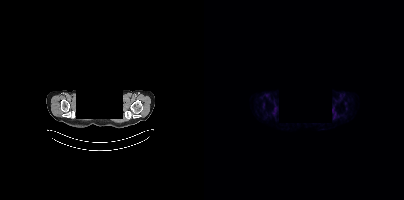
- Two-panel axial: CT | PSMA PET, [68Ga]Ga-PSMA-11 tracer
- slice 348 of 389
- PET matrix 200×200, 4.1 mm in-plane voxel size
- a rectangular block over the head has been blanked out for de-identification
Findings: No PSMA-avid tumor lesions on this slice.